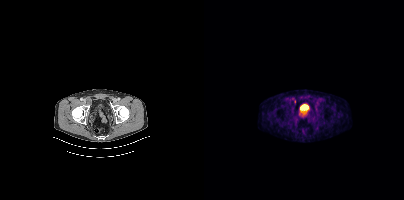
{"modality":"PSMA PET/CT","view":"axial","tracer":"18F-PSMA","image_size":[404,200],"boxes_on":"pet_panel","coord_format":"x0,y0,x1,y1","lesion_bboxes":[],"small_foci_centers":[[293,100]]}